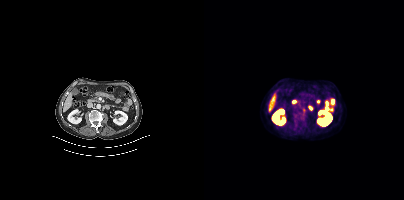
Coordinates are pixels of the whole 404×200 image, on the PET (right) panel. PSMA-avid tumor lesion bounding box (x1, y1, x2, y2): x1=302 y1=108 x2=305 y2=112.